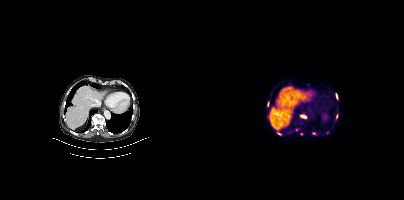
Technique: Two-panel axial: CT | PSMA PET, 68Ga tracer. acquired on Siemens Biograph mCT Flow 20.
Findings: Coordinates are pixels of the whole 404×200 image, on the PET (right) panel. (showing 9 of 10 foci) PSMA-avid tumor lesion bounding boxes (x0, y0)-(x1, y1): (300, 114)-(306, 118); (277, 132)-(281, 135); (336, 94)-(337, 98). Small PSMA-avid foci (2 to 4 PET voxels across) near (center x, center y): (327, 132); (314, 133); (268, 103); (336, 116); (296, 129); (301, 133).